Technique: Two-panel axial: CT | PSMA PET, 18F tracer. acquired on Siemens Biograph mCT Flow 20. slice position z = -950 mm. PET matrix 200×200, 4.1 mm in-plane voxel size.
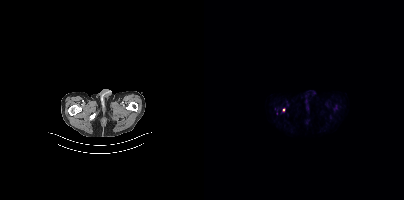
Findings: Coordinates are pixels of the whole 404×200 image, on the PET (right) panel. Small PSMA-avid focus (2 to 4 PET voxels across) near (center x, center y): (283, 109).